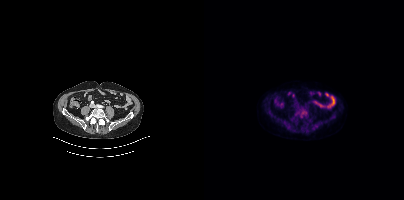
Coordinates are pixels of the whole 404×200 image, on the PET (right) panel. PSMA-avid tumor lesion bounding box (x1, y1, x2, y2): x1=299 y1=110 x2=305 y2=116.